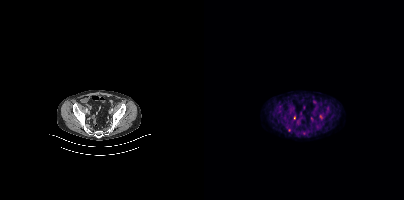
{"modality":"PSMA PET/CT","view":"axial","tracer":"18F","image_size":[404,200],"boxes_on":"pet_panel","coord_format":"x0,y0,x1,y1","partial":true,"lesion_bboxes":[]}